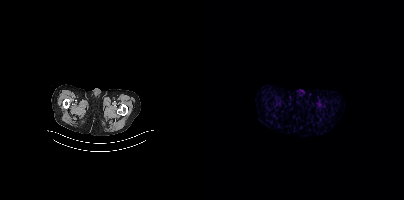
Negative for PSMA-avid disease on this slice.
modality: PSMA PET/CT | tracer: [68Ga]Ga-PSMA-11 | view: axial | PET matrix: 200×200